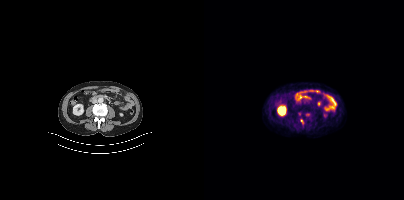
{"modality":"PSMA PET/CT","view":"axial","tracer":"[18F]PSMA-1007","image_size":[404,200],"boxes_on":"pet_panel","coord_format":"x0,y0,x1,y1","lesion_bboxes":[],"small_foci_centers":[[301,120]]}